Privacy masking over the head, with the pixels inside a rectangle set to black. Left: CT. Right: PSMA PET, same axial level, [18F]PSMA-1007 tracer. Acquired on Siemens Biograph mCT Flow 20. Slice position z = -782 mm. PET matrix 200×200, 4.1 mm in-plane voxel size.
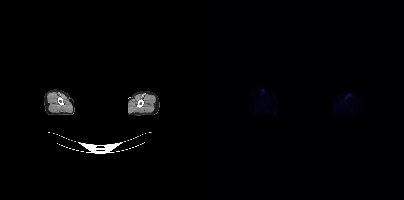
No PSMA-avid tumor lesions on this slice.